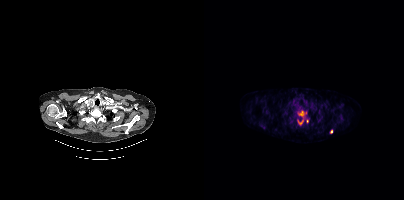
Left: CT. Right: PSMA PET, same axial level, 18F-PSMA tracer.
Coordinates are pixels of the whole 404×200 image, on the PET (right) panel. PSMA-avid tumor lesion bounding boxes (partial; 1 more focus not listed):
| # | x0 | y0 | x1 | y1 |
|---|---|---|---|---|
| 1 | 329 | 129 | 333 | 133 |
| 2 | 299 | 111 | 303 | 115 |
| 3 | 298 | 120 | 303 | 124 |
Small PSMA-avid focus (2 to 4 PET voxels across) near (center x, center y): (307, 121).